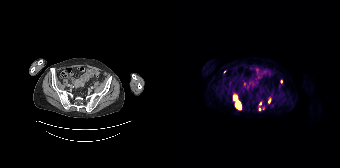
{"modality":"PSMA PET/CT","view":"axial","tracer":"[68Ga]Ga-PSMA-11","image_size":[340,168],"boxes_on":"pet_panel","coord_format":"x0,y0,x1,y1","partial":true,"lesion_bboxes":[[233,95,240,109]],"small_foci_centers":[[281,81],[259,109],[224,71],[260,103]]}